Two-panel axial: CT | PSMA PET, 68Ga-PSMA tracer. Slice position z = -755 mm. PET matrix 168×168, 4.1 mm in-plane voxel size.
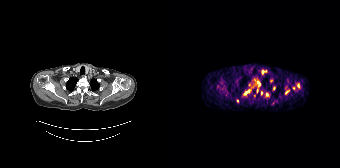
Coordinates are pixels of the whole 340×168 image, on the PET (right) panel. (showing 10 of 15 foci) PSMA-avid tumor lesion bounding boxes (x0, y0)-(x1, y1): (245, 89)-(251, 94) | (257, 81)-(260, 86) | (285, 90)-(289, 93). Small PSMA-avid foci (2 to 4 PET voxels across) near (center x, center y): (263, 71) | (267, 94) | (271, 80) | (298, 85) | (273, 103) | (261, 93) | (249, 84).